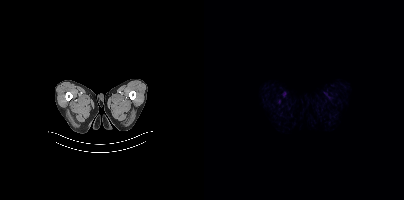
{"image_size":[404,200],"boxes_on":"pet_panel","coord_format":"x0,y0,x1,y1","psma_avid_lesions":false,"modality":"PSMA PET/CT","view":"axial","tracer":"[18F]PSMA-1007"}